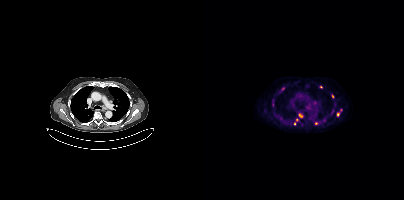
Coordinates are pixels of the whole 404×200 image, on the PET (right) panel. (showing 8 of 10 foci) Small PSMA-avid foci (2 to 4 PET voxels across) near (center x, center y): (282, 88), (338, 114), (300, 115), (332, 96), (316, 123), (314, 102), (296, 119), (294, 123).